- Left: CT. Right: PSMA PET, same axial level, [18F]PSMA-1007 tracer
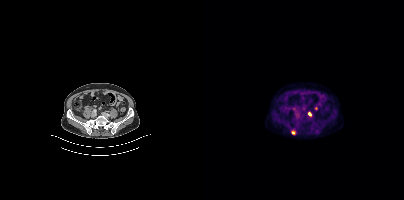
Findings: Coordinates are pixels of the whole 404×200 image, on the PET (right) panel. PSMA-avid tumor lesion bounding box (x0,y0,x1,y1): [291,129,296,134]. Small PSMA-avid focus (2 to 4 PET voxels across) near (center x, center y): (309, 113).